Two-panel axial: CT | PSMA PET, 18F-PSMA tracer. PET matrix 200×200, 4.1 mm in-plane voxel size.
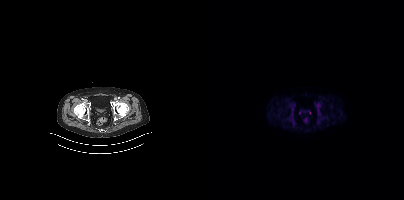
No tumor lesions annotated on this slice.